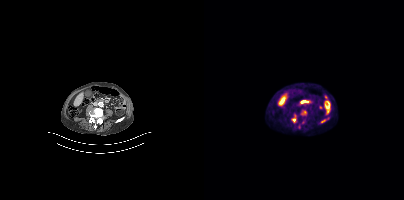
modality: PSMA PET/CT | tracer: 18F-PSMA | view: axial
Coordinates are pixels of the whole 404×200 image, on the PET (right) panel. (showing 3 of 4 foci) PSMA-avid tumor lesion bounding box (x0, y0)-(x1, y1): (291, 114)-(297, 122). Small PSMA-avid foci (2 to 4 PET voxels across) near (center x, center y): (299, 126) | (303, 122).